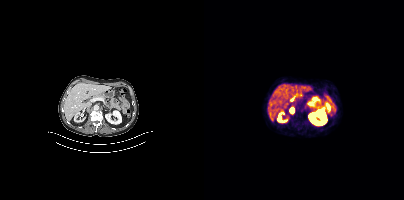
Two-panel axial: CT | PSMA PET, 68Ga-PSMA tracer. PET matrix 200×200, 4.1 mm in-plane voxel size.
Coordinates are pixels of the whole 404×200 image, on the PET (right) panel. PSMA-avid tumor lesion bounding boxes:
| # | x0 | y0 | x1 | y1 |
|---|---|---|---|---|
| 1 | 290 | 108 | 294 | 112 |